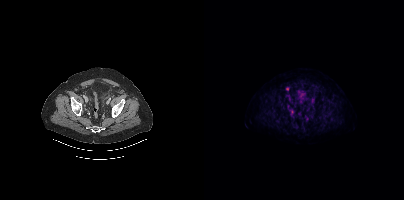
Coordinates are pixels of the whole 404×200 image, on the PET (right) panel. (showing 2 of 3 foci) Small PSMA-avid foci (2 to 4 PET voxels across) near (center x, center y): (287, 89); (291, 110). Paired axial CT (left) and PSMA PET (right), 18F-PSMA tracer.